modality: PSMA PET/CT | tracer: 18F | view: axial | PET matrix: 200×200
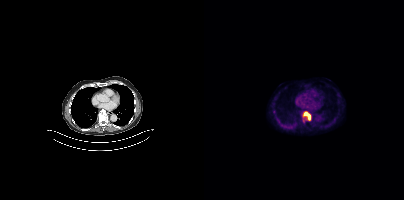
Coordinates are pixels of the whole 404×200 image, on the PET (right) panel. PSMA-avid tumor lesion bounding box (x1, y1, x2, y2): x1=303 y1=111 x2=311 y2=120.